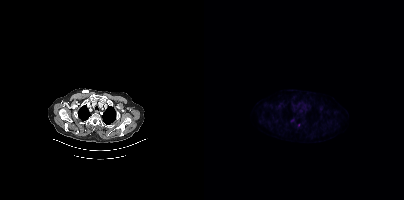
{"modality":"PSMA PET/CT","view":"axial","tracer":"[18F]PSMA-1007","image_size":[404,200],"boxes_on":"pet_panel","coord_format":"x0,y0,x1,y1","lesion_bboxes":[],"small_foci_centers":[[292,120],[298,125]]}